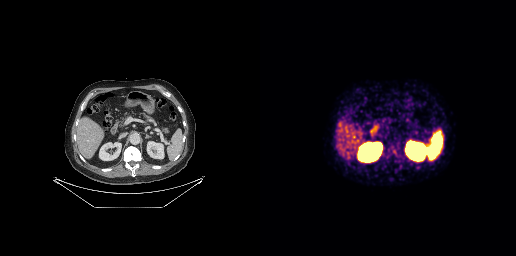
- Two-panel axial: CT | PSMA PET, [68Ga]Ga-PSMA-11 tracer
- PET matrix 256×256, 2.7 mm in-plane voxel size
Findings: Negative for PSMA-avid disease on this slice.